Technique: Two-panel axial: CT | PSMA PET, [68Ga]Ga-PSMA-11 tracer. acquired on Siemens Biograph 64-4R TruePoint.
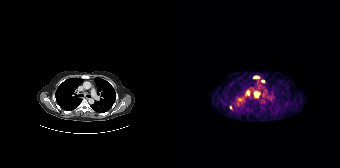
Findings: Coordinates are pixels of the whole 340×168 image, on the PET (right) panel. PSMA-avid tumor lesion bounding boxes (x0,y0,x1,y1): [254,91,260,97], [245,90,249,95], [253,76,259,78]. Small PSMA-avid foci (2 to 4 PET voxels across) near (center x, center y): (239, 99), (262, 81), (230, 107).